Technique: Paired axial CT (left) and PSMA PET (right), 18F-PSMA tracer. PET matrix 200×200, 4.1 mm in-plane voxel size.
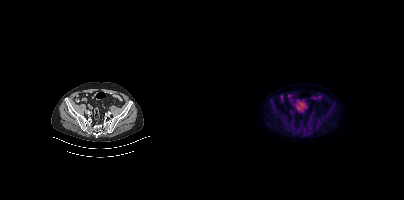
Findings: No tumor lesions annotated on this slice.